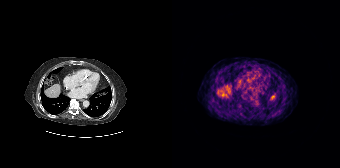
{"image_size":[340,168],"boxes_on":"pet_panel","coord_format":"x0,y0,x1,y1","psma_avid_lesions":false,"modality":"PSMA PET/CT","view":"axial","tracer":"68Ga-PSMA"}